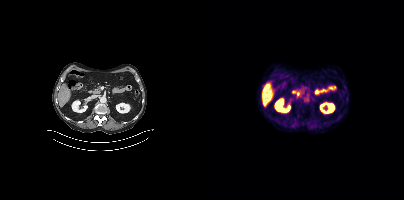
This slice has no annotated PSMA-avid lesion. Two-panel axial: CT | PSMA PET, [18F]PSMA-1007 tracer. Slice position z = -536 mm. PET matrix 200×200, 4.1 mm in-plane voxel size.